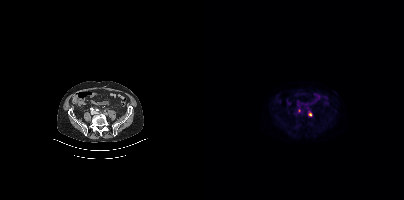
{"modality":"PSMA PET/CT","view":"axial","tracer":"18F","image_size":[404,200],"boxes_on":"pet_panel","coord_format":"x0,y0,x1,y1","partial":true,"lesion_bboxes":[[308,112,312,116]]}